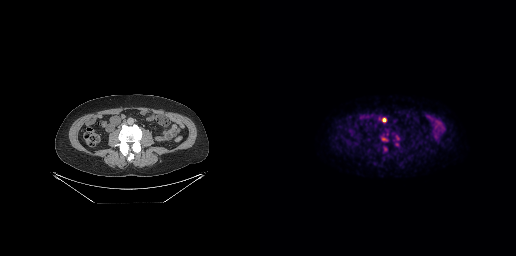
modality: PSMA PET/CT | tracer: 18F-PSMA | view: axial | PET matrix: 256×256
Coordinates are pixels of the whole 516×256 image, on the PET (right) panel. (showing 2 of 4 foci) PSMA-avid tumor lesion bounding boxes (x0,y0,x1,y1): [382,118,386,122] [382,138,386,140].